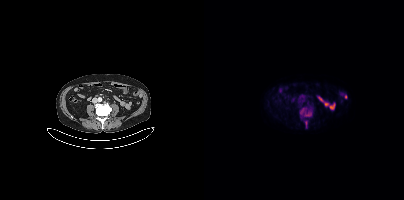
Coordinates are pixels of the whole 404×200 image, on the PET (right) panel. (showing 2 of 3 foci) PSMA-avid tumor lesion bounding box (x0,y0,x1,y1): [305,113,311,115]. Small PSMA-avid focus (2 to 4 PET voxels across) near (center x, center y): (302, 110). Paired axial CT (left) and PSMA PET (right), [18F]PSMA-1007 tracer. Acquired on Siemens Biograph mCT Flow 20. PET matrix 200×200, 4.1 mm in-plane voxel size.